- Left: CT. Right: PSMA PET, same axial level, [18F]PSMA-1007 tracer
- acquired on Siemens Biograph mCT Flow 20
- PET matrix 200×200, 4.1 mm in-plane voxel size
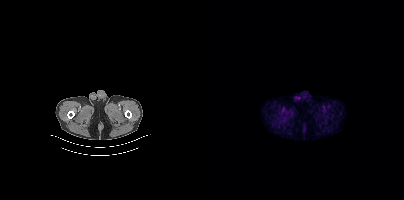
Findings: No PSMA-avid tumor lesions on this slice.